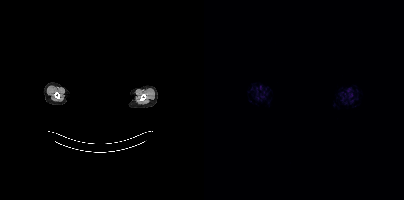
Privacy masking over the head, with the pixels inside a rectangle set to black.
This slice has no annotated PSMA-avid lesion.